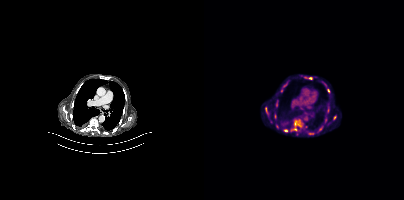
Coordinates are pixels of the whole 404×200 image, on the PET (right) panel. (showing 6 of 9 foci) PSMA-avid tumor lesion bounding boxes (x0, y0)-(x1, y1): (291, 119)-(302, 131) | (265, 107)-(268, 115) | (274, 114)-(276, 118) | (276, 100)-(277, 106). Small PSMA-avid foci (2 to 4 PET voxels across) near (center x, center y): (335, 117) | (285, 130).